modality: PSMA PET/CT | tracer: 18F-PSMA | view: axial | PET matrix: 256×256
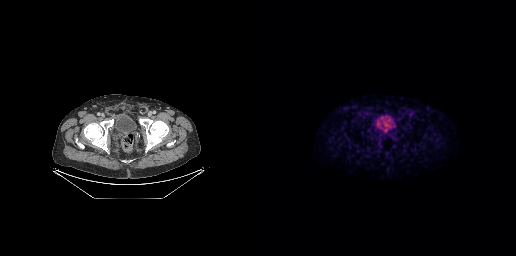
Coordinates are pixels of the whole 516×256 image, on the PET (right) panel. Small PSMA-avid focus (2 to 4 PET voxels across) near (center x, center y): (385, 131).